modality: PSMA PET/CT | tracer: 68Ga | view: axial
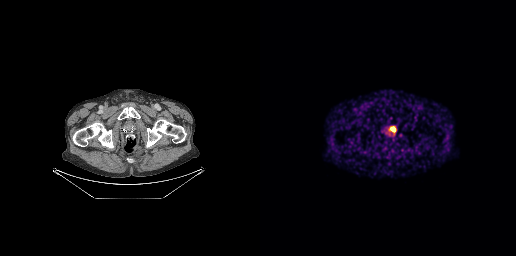
Coordinates are pixels of the whole 516×256 image, on the PET (right) panel. PSMA-avid tumor lesion bounding box (x0,y0,x1,y1): [391,127,395,131].